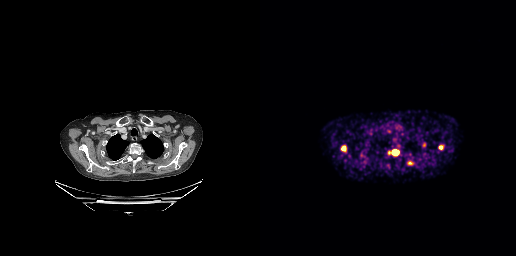
Coordinates are pixels of the whole 516×256 image, on the PET (right) panel. PSMA-avid tumor lesion bounding boxes (x0, y0)-(x1, y1): (388, 149)-(399, 154); (439, 145)-(443, 149); (360, 154)-(364, 158); (342, 146)-(345, 150). Small PSMA-avid foci (2 to 4 PET voxels across) near (center x, center y): (424, 144); (409, 163). Left: CT. Right: PSMA PET, same axial level, [68Ga]Ga-PSMA-11 tracer. Acquired on GE Discovery 690. Slice 217 of 263.